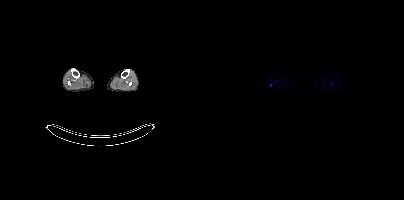
Two-panel axial: CT | PSMA PET, 18F-PSMA tracer. Acquired on Siemens Biograph mCT Flow 20. Slice position z = -1543 mm. No tumor lesions annotated on this slice.